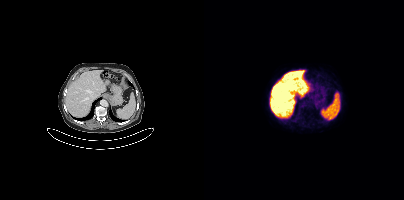
Coordinates are pixels of the whole 404×200 image, on the PET (right) panel. Small PSMA-avid focus (2 to 4 PET voxels across) near (center x, center y): (303, 106).